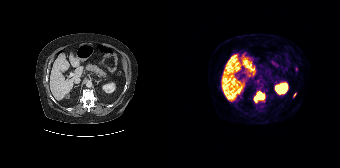
Coordinates are pixels of the whole 340×168 image, on the PET (right) panel. PSMA-avid tumor lesion bounding box (x0, y0)-(x1, y1): (254, 91)-(264, 102). Small PSMA-avid focus (2 to 4 PET voxels across) near (center x, center y): (294, 95).